Paired axial CT (left) and PSMA PET (right), 68Ga tracer. Slice position z = -278 mm. PET matrix 168×168, 4.1 mm in-plane voxel size.
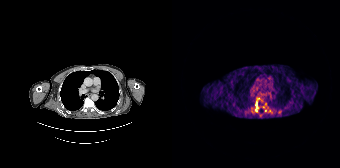
Coordinates are pixels of the whole 340×168 image, on the PET (right) panel. PSMA-avid tumor lesion bounding boxes (partial; 1 more focus not listed):
| # | x0 | y0 | x1 | y1 |
|---|---|---|---|---|
| 1 | 256 | 102 | 257 | 111 |
Small PSMA-avid foci (2 to 4 PET voxels across) near (center x, center y): (261, 106); (265, 110); (269, 110).